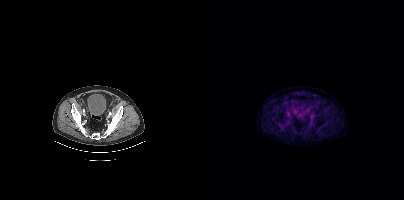
This slice has no annotated PSMA-avid lesion.